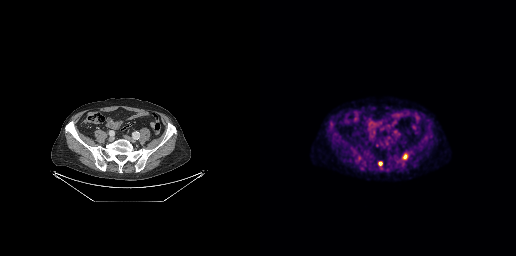
Findings: Coordinates are pixels of the whole 516×256 image, on the PET (right) panel. PSMA-avid tumor lesion bounding box (x0, y0)-(x1, y1): (403, 154)-(407, 158). Small PSMA-avid focus (2 to 4 PET voxels across) near (center x, center y): (380, 163).
- Two-panel axial: CT | PSMA PET, 18F-PSMA tracer
- acquired on GE Discovery 690